The face region was removed for patient privacy by blanking a rectangle over the head.
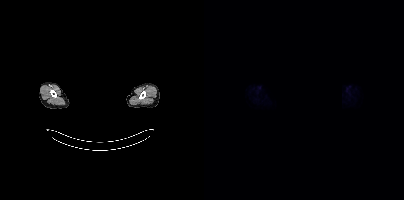
This slice has no annotated PSMA-avid lesion.